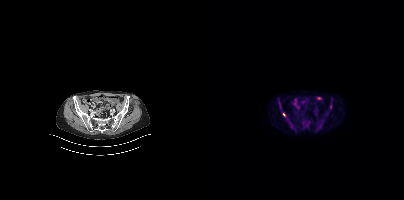
- Left: CT. Right: PSMA PET, same axial level, [18F]PSMA-1007 tracer
Findings: Coordinates are pixels of the whole 404×200 image, on the PET (right) panel. Small PSMA-avid focus (2 to 4 PET voxels across) near (center x, center y): (284, 114).